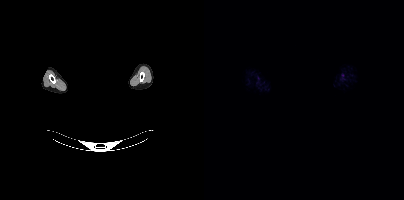
Technique: Two-panel axial: CT | PSMA PET, 18F-PSMA tracer. acquired on Siemens Biograph mCT Flow 20. PET matrix 200×200, 4.1 mm in-plane voxel size.
Note: A rectangular block over the head has been blanked out for de-identification.
Findings: Negative for PSMA-avid disease on this slice.